- Two-panel axial: CT | PSMA PET, 68Ga-PSMA tracer
- acquired on Siemens Biograph mCT Flow 20
- slice 94 of 409
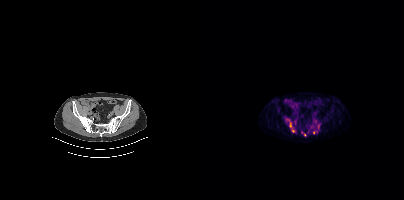
Findings: Coordinates are pixels of the whole 404×200 image, on the PET (right) panel. Small PSMA-avid foci (2 to 4 PET voxels across) near (center x, center y): (290, 124) | (293, 131) | (313, 132) | (304, 134).